Paired axial CT (left) and PSMA PET (right), 18F tracer. Acquired on Siemens Biograph mCT Flow 20. Slice position z = -1309 mm. PET matrix 200×200, 4.1 mm in-plane voxel size.
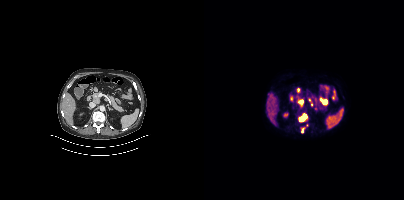
Coordinates are pixels of the whole 404×200 image, on the PET (right) panel. (showing 3 of 4 foci) PSMA-avid tumor lesion bounding boxes (x1, y1, x2, y2): x1=298 y1=114 x2=307 y2=121 / x1=302 y1=128 x2=303 y2=132. Small PSMA-avid focus (2 to 4 PET voxels across) near (center x, center y): (302, 102).